Left: CT. Right: PSMA PET, same axial level, [68Ga]Ga-PSMA-11 tracer. Slice 136 of 165. PET matrix 168×168, 4.1 mm in-plane voxel size.
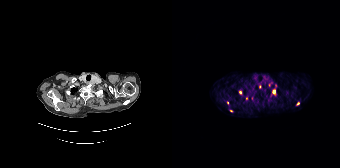
Coordinates are pixels of the whole 340×168 image, on the PET (right) panel. (showing 8 of 11 foci) Small PSMA-avid foci (2 to 4 PET voxels across) near (center x, center y): (273, 91); (252, 98); (298, 103); (240, 92); (231, 110); (275, 85); (257, 101); (227, 102).